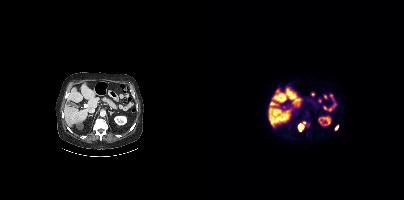
Findings: Coordinates are pixels of the whole 404×200 image, on the PET (right) panel. PSMA-avid tumor lesion bounding box (x0, y0)-(x1, y1): (298, 122)-(305, 131). Small PSMA-avid focus (2 to 4 PET voxels across) near (center x, center y): (336, 127).
Technique: Left: CT. Right: PSMA PET, same axial level, [18F]PSMA-1007 tracer. slice position z = -1176 mm.